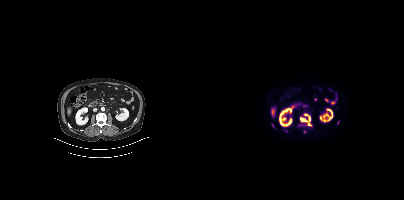
Coordinates are pixels of the whole 404×200 image, on the PET (right) panel. PSMA-avid tumor lesion bounding box (x0, y0)-(x1, y1): (300, 114)-(311, 125). Small PSMA-avid foci (2 to 4 PET voxels across) near (center x, center y): (304, 131) / (272, 125).